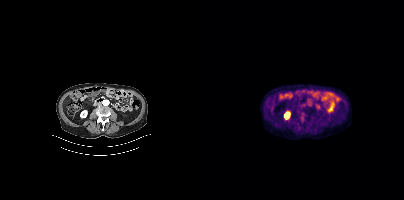
This slice has no annotated PSMA-avid lesion.
modality: PSMA PET/CT | tracer: 18F | view: axial | PET matrix: 200×200